Left: CT. Right: PSMA PET, same axial level, 18F-PSMA tracer. Acquired on Siemens Biograph mCT Flow 20. PET matrix 200×200, 4.1 mm in-plane voxel size.
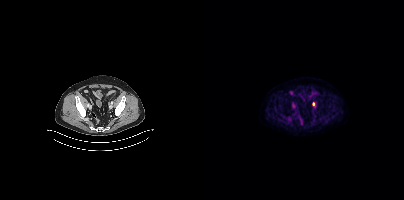
Coordinates are pixels of the whole 404×200 image, on the PET (right) panel. PSMA-avid tumor lesion bounding box (x0, y0)-(x1, y1): (282, 115)-(291, 122). Small PSMA-avid focus (2 to 4 PET voxels across) near (center x, center y): (313, 103).